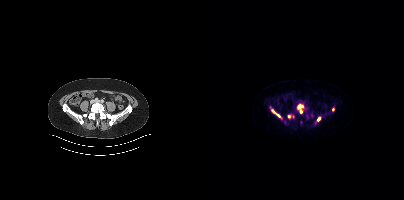
Coordinates are pixels of the whole 404×200 image, on the PET (right) panel. (showing 5 of 6 foci) PSMA-avid tumor lesion bounding boxes (x0,y0,x1,y1): [298,104,303,113] [271,109,280,117] [317,117,320,121]. Small PSMA-avid foci (2 to 4 PET voxels across) near (center x, center y): (289, 116) (333, 109).